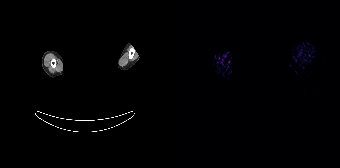
{"modality":"PSMA PET/CT","view":"axial","tracer":"68Ga-PSMA","image_size":[340,168],"boxes_on":"pet_panel","coord_format":"x0,y0,x1,y1","de-identification":"privacy mask over head","psma_avid_lesions":false}